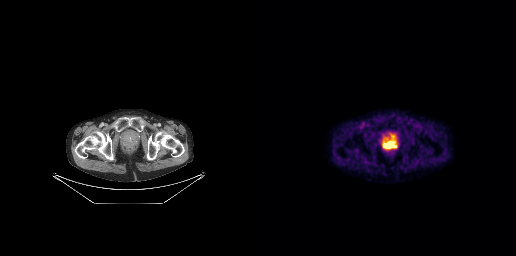
Findings: Coordinates are pixels of the whole 516×256 image, on the PET (right) panel. PSMA-avid tumor lesion bounding box (x0,y0,x1,y1): [382,136,396,147].
- Left: CT. Right: PSMA PET, same axial level, 18F tracer
- slice 61 of 263
- PET matrix 256×256, 2.7 mm in-plane voxel size